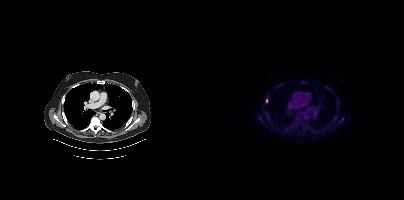
{"modality":"PSMA PET/CT","view":"axial","tracer":"18F-PSMA","image_size":[404,200],"boxes_on":"pet_panel","coord_format":"x0,y0,x1,y1","partial":true,"lesion_bboxes":[[295,118,301,124],[266,112,272,124],[301,81,305,84],[339,119,343,122]],"small_foci_centers":[[305,128],[293,129],[267,95],[260,118],[277,87],[266,100],[326,86],[278,130]]}